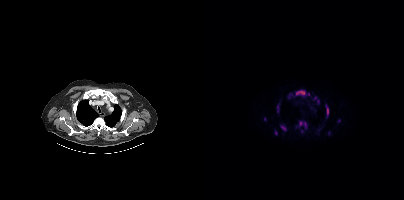
{"modality":"PSMA PET/CT","view":"axial","tracer":"18F-PSMA","image_size":[404,200],"boxes_on":"pet_panel","coord_format":"x0,y0,x1,y1","partial":true,"lesion_bboxes":[[295,90,306,95],[296,121,306,128],[326,105,329,117],[280,125,286,131],[277,103,279,111],[275,130,277,134]],"small_foci_centers":[[302,131],[308,94],[264,119],[339,120],[315,98],[317,101]]}